Left: CT. Right: PSMA PET, same axial level, 18F-PSMA tracer. Slice position z = -1320 mm.
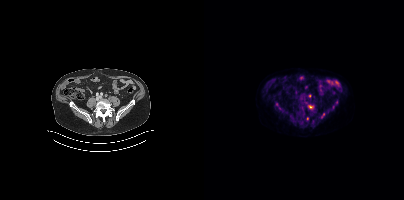
Coordinates are pixels of the whole 404×200 image, on the PET (right) panel. PSMA-avid tumor lesion bounding boxes (partial; 2 more foci not listed):
| # | x0 | y0 | x1 | y1 |
|---|---|---|---|---|
| 1 | 308 | 105 | 312 | 108 |
| 2 | 321 | 113 | 324 | 118 |
Small PSMA-avid foci (2 to 4 PET voxels across) near (center x, center y): (336, 102); (307, 118).